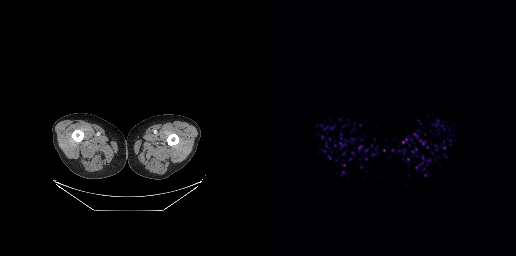
{"modality":"PSMA PET/CT","view":"axial","tracer":"68Ga","image_size":[516,256],"boxes_on":"pet_panel","coord_format":"x0,y0,x1,y1","psma_avid_lesions":false}